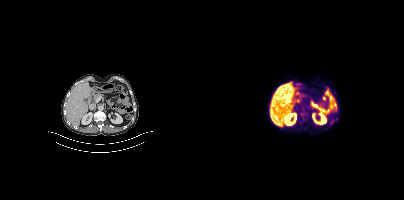
No tumor lesions annotated on this slice.